modality: PSMA PET/CT | tracer: 68Ga | view: axial
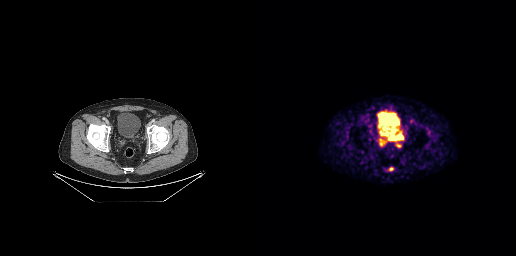
Coordinates are pixels of the whole 516×256 image, on the PET (right) panel. PSMA-avid tumor lesion bounding boxes (x0,y0,x1,y1): [379,139,384,146] [397,134,402,141] [389,136,395,140] [396,143,401,147].